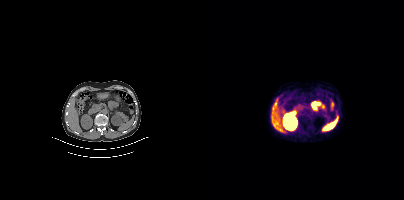
No tumor lesions annotated on this slice.